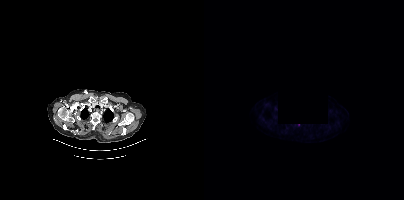
A region was redacted for de-identification by setting it to black.
Coordinates are pixels of the whole 404×200 image, on the PET (right) panel. Small PSMA-avid focus (2 to 4 PET voxels across) near (center x, center y): (298, 124).